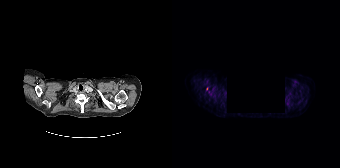
{"modality":"PSMA PET/CT","view":"axial","tracer":"18F","image_size":[340,168],"boxes_on":"pet_panel","coord_format":"x0,y0,x1,y1","redaction":"black rectangle is a privacy mask","lesion_bboxes":[],"small_foci_centers":[[206,88]]}